modality: PSMA PET/CT | tracer: [18F]PSMA-1007 | view: axial | PET matrix: 200×200
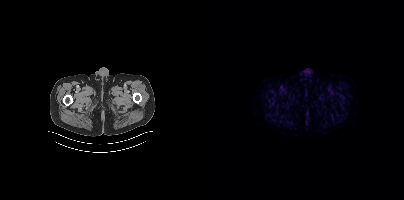
Negative for PSMA-avid disease on this slice.